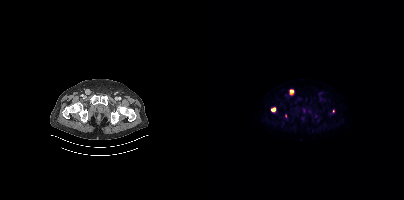
Coordinates are pixels of the whole 404×200 image, on the PET (right) panel. (showing 3 of 4 foci) PSMA-avid tumor lesion bounding boxes (x1, y1, x2, y2): x1=289 y1=89 x2=294 y2=95 | x1=271 y1=107 x2=275 y2=111. Small PSMA-avid focus (2 to 4 PET voxels across) near (center x, center y): (333, 111).